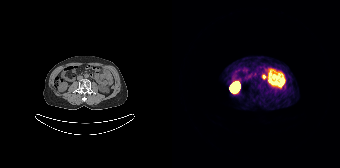
Two-panel axial: CT | PSMA PET, [68Ga]Ga-PSMA-11 tracer. Slice position z = -500 mm. PET matrix 168×168, 4.1 mm in-plane voxel size. Negative for PSMA-avid disease on this slice.